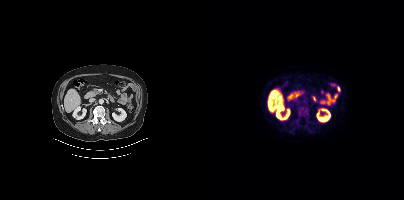
Technique: Paired axial CT (left) and PSMA PET (right), 18F tracer. slice 219 of 464. PET matrix 200×200, 4.1 mm in-plane voxel size.
Findings: Coordinates are pixels of the whole 404×200 image, on the PET (right) panel. PSMA-avid tumor lesion bounding box (x0,y0,x1,y1): [297,106,309,119]. Small PSMA-avid focus (2 to 4 PET voxels across) near (center x, center y): (297, 120).